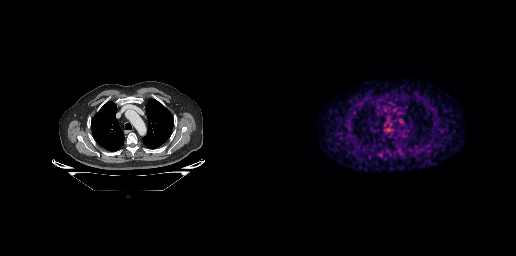
Coordinates are pixels of the whole 516×256 image, on the PET (right) panel. Small PSMA-avid focus (2 to 4 PET voxels across) near (center x, center y): (380, 155).